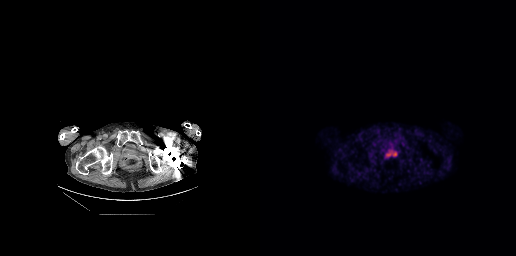
Coordinates are pixels of the whole 516×256 image, on the PET (right) panel. PSMA-avid tumor lesion bounding box (x0,y0,x1,y1): [386,150,397,156].